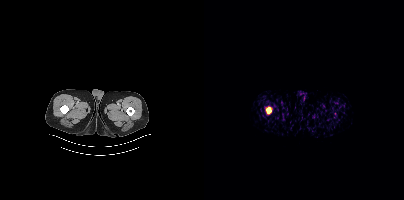
Coordinates are pixels of the whole 404×200 image, on the PET (right) panel. PSMA-avid tumor lesion bounding box (x0,y0,x1,y1): [266,107,271,113]. Two-panel axial: CT | PSMA PET, 18F tracer. Acquired on Siemens Biograph mCT Flow 20. Slice position z = -1108 mm. PET matrix 200×200, 4.1 mm in-plane voxel size.